modality: PSMA PET/CT | tracer: 18F-PSMA | view: axial
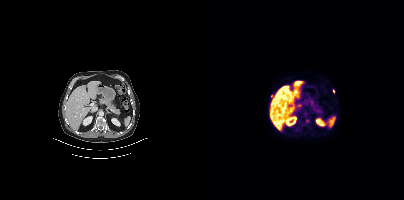
Coordinates are pixels of the whole 404×200 image, on the PET (right) panel. (showing 1 of 2 foci) Small PSMA-avid focus (2 to 4 PET voxels across) near (center x, center y): (271, 95).